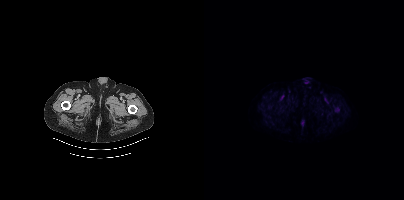
- Paired axial CT (left) and PSMA PET (right), 18F-PSMA tracer
- slice position z = -1467 mm
- PET matrix 200×200, 4.1 mm in-plane voxel size
Findings: Coordinates are pixels of the whole 404×200 image, on the PET (right) panel. PSMA-avid tumor lesion bounding box (x1, y1, x2, y2): x1=335 y1=107 x2=339 y2=112.